modality: PSMA PET/CT | tracer: [18F]PSMA-1007 | view: axial
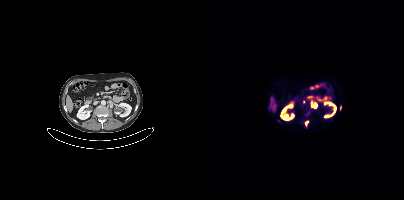
Coordinates are pixels of the whole 404×200 image, on the PET (right) panel. PSMA-avid tumor lesion bounding boxes (x0, y0)-(x1, y1): (311, 101)-(317, 107) / (305, 120)-(308, 125). Small PSMA-avid foci (2 to 4 PET voxels across) near (center x, center y): (303, 101) / (340, 108).